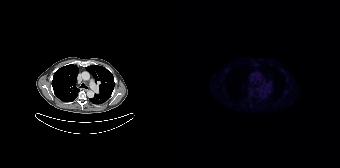
modality: PSMA PET/CT | tracer: [18F]PSMA-1007 | view: axial | PET matrix: 168×168
This slice has no annotated PSMA-avid lesion.